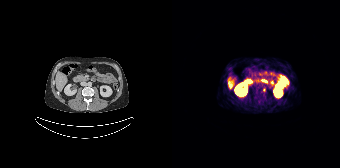
Findings: Coordinates are pixels of the whole 340×168 image, on the PET (right) panel. Small PSMA-avid focus (2 to 4 PET voxels across) near (center x, center y): (263, 89).
- Two-panel axial: CT | PSMA PET, 68Ga-PSMA tracer
- slice position z = -1380 mm